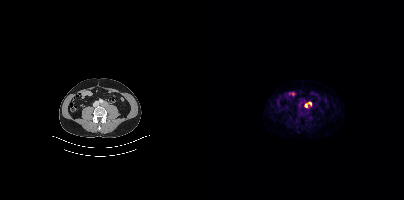
Coordinates are pixels of the whole 404×200 image, on the PET (right) panel. PSMA-avid tumor lesion bounding box (x1, y1, x2, y2): x1=305 y1=102 x2=311 y2=107.